Two-panel axial: CT | PSMA PET, 18F tracer. Slice position z = -1390 mm. PET matrix 200×200, 4.1 mm in-plane voxel size.
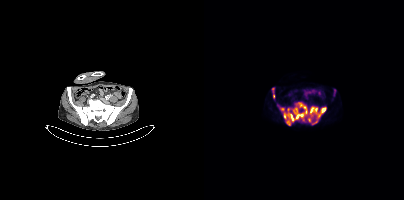
Coordinates are pixels of the whole 404×200 image, on the PET (right) panel. PSMA-avid tumor lesion bounding boxes (x0, y0)-(x1, y1): (277, 102)-(326, 125) / (272, 88)-(275, 98) / (334, 89)-(335, 95).